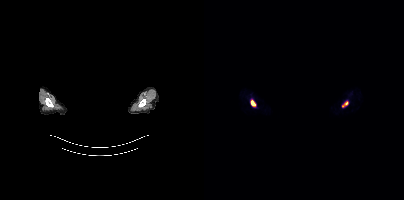
Findings: Coordinates are pixels of the whole 404×200 image, on the PET (right) panel. PSMA-avid tumor lesion bounding boxes (x1, y1, x2, y2): x1=251 y1=100 x2=256 y2=106 / x1=342 y1=102 x2=347 y2=106.
- Paired axial CT (left) and PSMA PET (right), 68Ga tracer
- face de-identified by blanking a block of the head